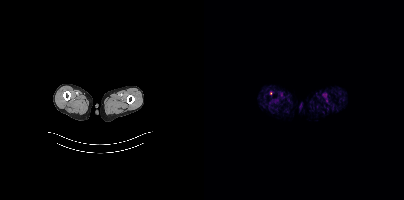
{"modality":"PSMA PET/CT","view":"axial","tracer":"[18F]PSMA-1007","image_size":[404,200],"boxes_on":"pet_panel","coord_format":"x0,y0,x1,y1","psma_avid_lesions":false}